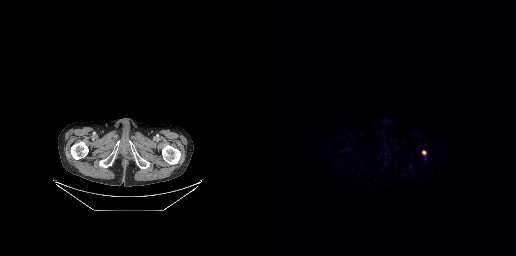
Two-panel axial: CT | PSMA PET, [68Ga]Ga-PSMA-11 tracer. Acquired on GE Discovery 690. Slice 44 of 263. Coordinates are pixels of the whole 516×256 image, on the PET (right) panel. Small PSMA-avid focus (2 to 4 PET voxels across) near (center x, center y): (423, 152).